Paired axial CT (left) and PSMA PET (right), [18F]PSMA-1007 tracer.
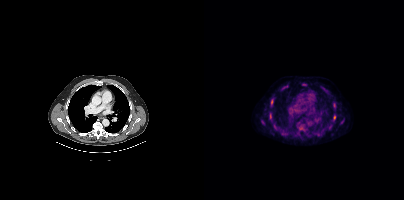
Coordinates are pixels of the whole 404×200 image, on the PET (right) panel. (showing 4 of 6 foci) Small PSMA-avid foci (2 to 4 PET voxels across) near (center x, center y): (272, 100) (334, 117) (304, 84) (333, 103).